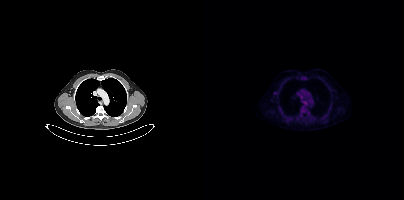
Technique: Two-panel axial: CT | PSMA PET, [18F]PSMA-1007 tracer. slice position z = -1190 mm. PET matrix 200×200, 4.1 mm in-plane voxel size.
Findings: Coordinates are pixels of the whole 404×200 image, on the PET (right) panel. Small PSMA-avid focus (2 to 4 PET voxels across) near (center x, center y): (275, 93).